- Paired axial CT (left) and PSMA PET (right), 68Ga tracer
- PET matrix 168×168, 4.1 mm in-plane voxel size
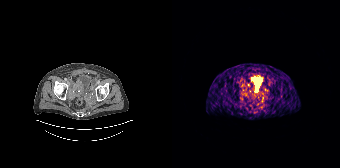
Findings: Coordinates are pixels of the whole 340×168 image, on the PET (right) panel. PSMA-avid tumor lesion bounding box (x0, y0)-(x1, y1): (255, 81)-(260, 91).